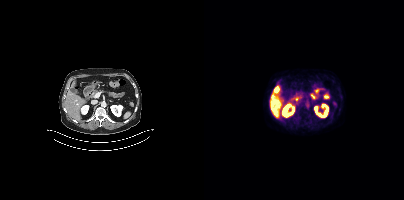
Findings: No PSMA-avid tumor lesions on this slice.
- Paired axial CT (left) and PSMA PET (right), 18F tracer
- acquired on Siemens Biograph mCT Flow 20
- slice 190 of 393